modality: PSMA PET/CT | tracer: [18F]PSMA-1007 | view: axial
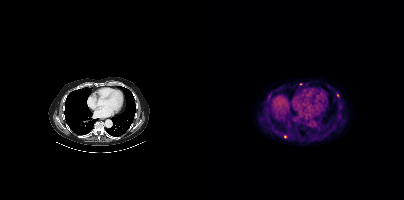
Coordinates are pixels of the whole 404×200 image, on the PET (right) panel. Small PSMA-avid foci (2 to 4 PET voxels across) near (center x, center y): (269, 96) (337, 95) (285, 136) (300, 83).